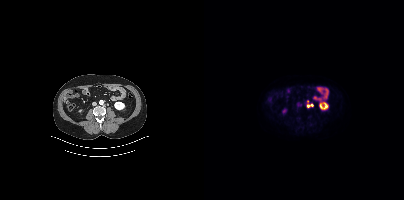
Coordinates are pixels of the whole 404×200 image, on the PET (right) panel. PSMA-avid tumor lesion bounding box (x0, y0)-(x1, y1): (307, 100)-(313, 107).